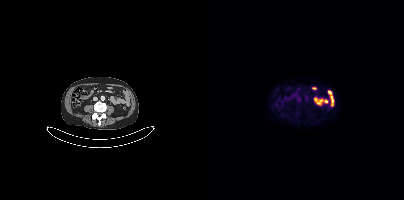
No tumor lesions annotated on this slice. Paired axial CT (left) and PSMA PET (right), 18F tracer. Acquired on Siemens Biograph mCT Flow 20.